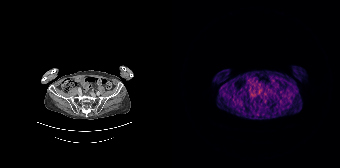
- Two-panel axial: CT | PSMA PET, [68Ga]Ga-PSMA-11 tracer
Findings: Negative for PSMA-avid disease on this slice.